Two-panel axial: CT | PSMA PET, 18F-PSMA tracer. Acquired on Siemens Biograph mCT Flow 20. Slice position z = -533 mm.
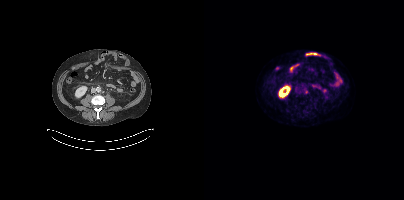
Coordinates are pixels of the whole 404×200 image, on the PET (right) panel. PSMA-avid tumor lesion bounding boxes:
| # | x0 | y0 | x1 | y1 |
|---|---|---|---|---|
| 1 | 304 | 90 | 308 | 93 |